- Left: CT. Right: PSMA PET, same axial level, [18F]PSMA-1007 tracer
- acquired on Siemens Biograph mCT Flow 20
- slice 193 of 413
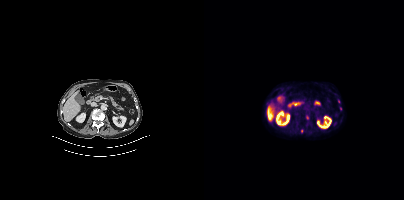
Findings: Only PSMA-avid lesion pieces thinner than 2 PET voxels on this slice (not listed).